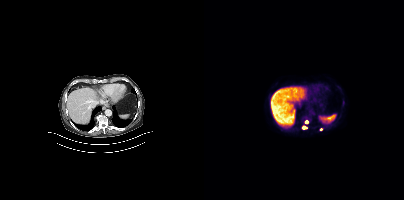
Technique: Left: CT. Right: PSMA PET, same axial level, [18F]PSMA-1007 tracer. slice 253 of 421.
Findings: Coordinates are pixels of the whole 404×200 image, on the PET (right) panel. Small PSMA-avid foci (2 to 4 PET voxels across) near (center x, center y): (306, 122); (304, 127); (321, 129).